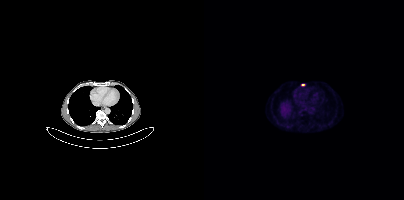
Coordinates are pixels of the whole 404×200 image, on the PET (right) panel. Small PSMA-avid focus (2 to 4 PET voxels across) near (center x, center y): (302, 84).